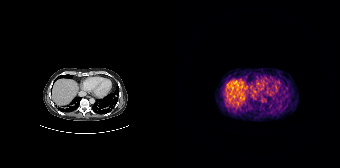
- Paired axial CT (left) and PSMA PET (right), [68Ga]Ga-PSMA-11 tracer
- slice position z = -360 mm
Findings: Negative for PSMA-avid disease on this slice.